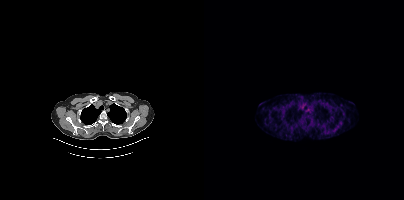
{"modality":"PSMA PET/CT","view":"axial","tracer":"68Ga","image_size":[404,200],"boxes_on":"pet_panel","coord_format":"x0,y0,x1,y1","psma_avid_lesions":false}